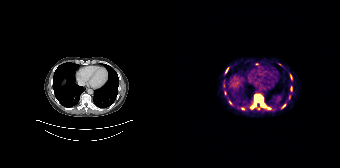
Findings: Coordinates are pixels of the whole 340×168 image, on the PET (right) panel. (showing 8 of 9 foci) PSMA-avid tumor lesion bounding boxes (x0, y0)-(x1, y1): (251, 94)-(265, 108) / (229, 100)-(232, 104) / (226, 68)-(228, 72) / (291, 86)-(292, 90). Small PSMA-avid foci (2 to 4 PET voxels across) near (center x, center y): (225, 92) / (283, 105) / (242, 108) / (256, 63).
- Paired axial CT (left) and PSMA PET (right), 68Ga-PSMA tracer